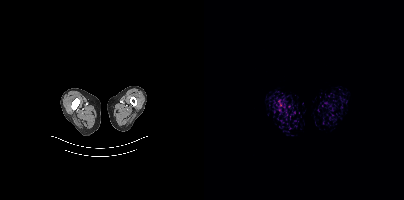
Coordinates are pixels of the whole 404×200 image, on the PET (right) panel. (showing 1 of 2 foci) Small PSMA-avid focus (2 to 4 PET voxels across) near (center x, center y): (280, 105).